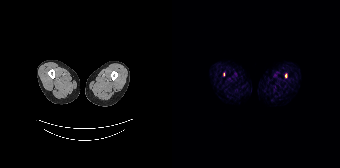
Technique: Two-panel axial: CT | PSMA PET, [68Ga]Ga-PSMA-11 tracer. slice 12 of 195.
Findings: Coordinates are pixels of the whole 340×168 image, on the PET (right) panel. (showing 1 of 2 foci) Small PSMA-avid focus (2 to 4 PET voxels across) near (center x, center y): (285, 75).